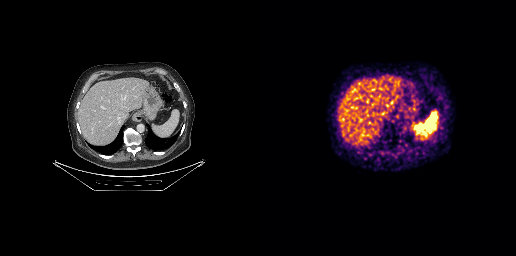
{"modality":"PSMA PET/CT","view":"axial","tracer":"68Ga-PSMA","image_size":[516,256],"boxes_on":"pet_panel","coord_format":"x0,y0,x1,y1","psma_avid_lesions":false}